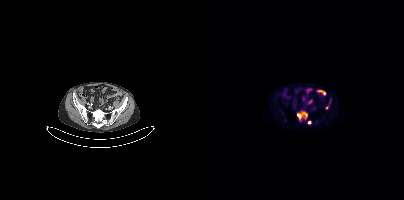
Coordinates are pixels of the whole 404×200 image, on the PET (right) panel. PSMA-avid tumor lesion bounding box (x0,y0,x1,y1): [297,112,307,121]. Small PSMA-avid foci (2 to 4 PET voxels across) near (center x, center y): (309, 122); (326, 107).
modality: PSMA PET/CT | tracer: 18F-PSMA | view: axial | PET matrix: 200×200